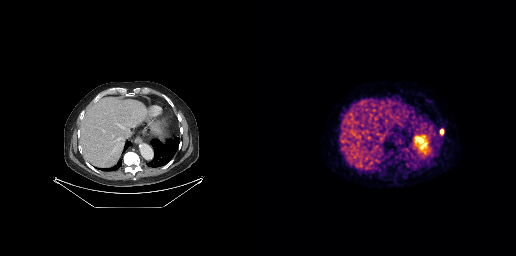
Findings: Coordinates are pixels of the whole 516×256 image, on the PET (right) panel. PSMA-avid tumor lesion bounding box (x1, y1, x2, y2): x1=440 y1=129 x2=443 y2=134.
- Left: CT. Right: PSMA PET, same axial level, [68Ga]Ga-PSMA-11 tracer
- PET matrix 256×256, 2.7 mm in-plane voxel size